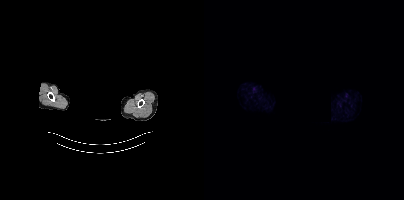
{"modality":"PSMA PET/CT","view":"axial","tracer":"[68Ga]Ga-PSMA-11","image_size":[404,200],"boxes_on":"pet_panel","coord_format":"x0,y0,x1,y1","redaction":"facial region redacted","psma_avid_lesions":false}